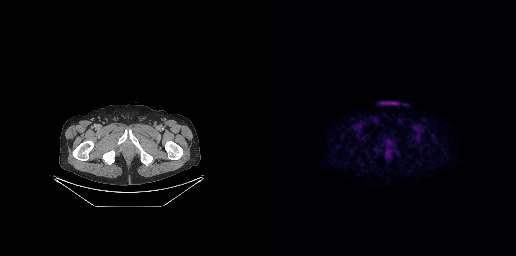
- Left: CT. Right: PSMA PET, same axial level, [18F]PSMA-1007 tracer
- acquired on GE Discovery 690
- slice 50 of 263
- PET matrix 256×256, 2.7 mm in-plane voxel size
Findings: No tumor lesions annotated on this slice.